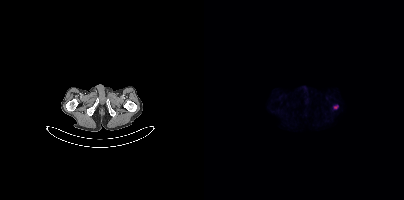
Coordinates are pixels of the whole 404×200 image, on the PET (right) panel. Small PSMA-avid focus (2 to 4 PET voxels across) near (center x, center y): (335, 106).